Paired axial CT (left) and PSMA PET (right), [18F]PSMA-1007 tracer. Acquired on Siemens Biograph mCT Flow 20.
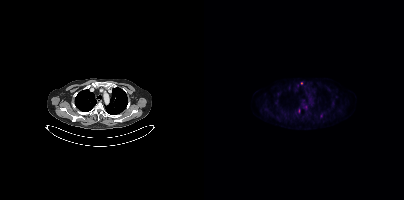
Coordinates are pixels of the whole 404×200 image, on the PET (right) panel. (showing 1 of 3 foci) Small PSMA-avid focus (2 to 4 PET voxels across) near (center x, center y): (301, 83).